- Two-panel axial: CT | PSMA PET, 18F tracer
- acquired on Siemens Biograph mCT Flow 20
- slice 240 of 367
- PET matrix 200×200, 4.1 mm in-plane voxel size
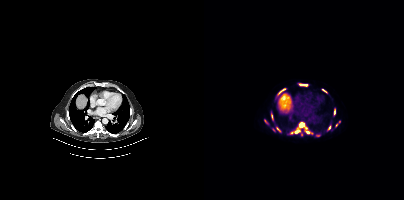
Findings: Coordinates are pixels of the whole 404×200 image, on the PET (right) panel. (showing 11 of 13 foci) PSMA-avid tumor lesion bounding boxes (x0, y0)-(x1, y1): (294, 122)-(307, 133); (300, 84)-(307, 85); (334, 109)-(335, 114); (279, 89)-(285, 93). Small PSMA-avid foci (2 to 4 PET voxels across) near (center x, center y): (307, 132); (329, 127); (271, 116); (336, 125); (278, 129); (291, 132); (318, 135).